Two-panel axial: CT | PSMA PET, [18F]PSMA-1007 tracer. Acquired on Siemens Biograph mCT Flow 20. Slice 147 of 425. PET matrix 200×200, 4.1 mm in-plane voxel size.
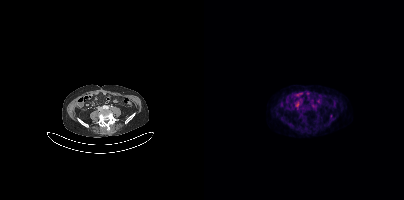
Coordinates are pixels of the whole 404×200 image, on the PET (right) panel. PSMA-avid tumor lesion bounding boxes:
| # | x0 | y0 | x1 | y1 |
|---|---|---|---|---|
| 1 | 312 | 104 | 316 | 108 |
Small PSMA-avid focus (2 to 4 PET voxels across) near (center x, center y): (331, 115).